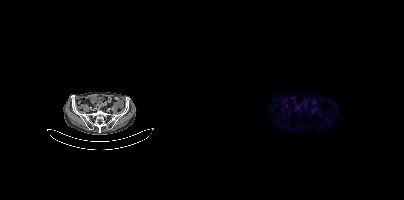
Findings: No tumor lesions annotated on this slice.
- Two-panel axial: CT | PSMA PET, 18F-PSMA tracer